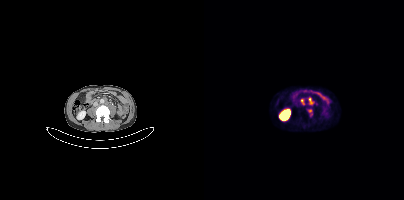
Coordinates are pixels of the whole 404×200 image, on the PET (right) panel. PSMA-avid tumor lesion bounding boxes (x0, y0)-(x1, y1): (308, 98)-(312, 104) | (301, 99)-(304, 104). Small PSMA-avid focus (2 to 4 PET voxels across) near (center x, center y): (309, 111).